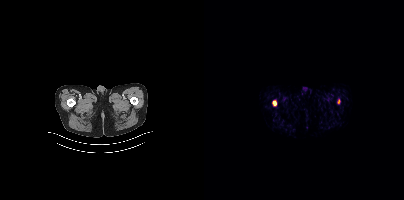
Technique: Two-panel axial: CT | PSMA PET, 18F-PSMA tracer. acquired on Siemens Biograph mCT Flow 20.
Findings: Coordinates are pixels of the whole 404×200 image, on the PET (right) panel. PSMA-avid tumor lesion bounding box (x0, y0)-(x1, y1): (273, 101)-(276, 105). Small PSMA-avid focus (2 to 4 PET voxels across) near (center x, center y): (338, 101).